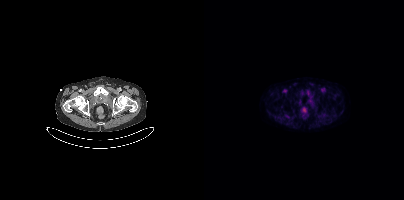
This slice has no annotated PSMA-avid lesion. Two-panel axial: CT | PSMA PET, [18F]PSMA-1007 tracer. Acquired on Siemens Biograph mCT Flow 20. PET matrix 200×200, 4.1 mm in-plane voxel size.